Technique: Left: CT. Right: PSMA PET, same axial level, 18F tracer. slice position z = -790 mm.
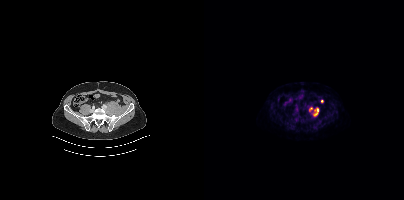
Findings: Coordinates are pixels of the whole 404×200 image, on the PET (right) panel. PSMA-avid tumor lesion bounding boxes (x1, y1, x2, y2): x1=313 y1=107 x2=318 y2=116 | x1=309 y1=107 x2=312 y2=111. Small PSMA-avid focus (2 to 4 PET voxels across) near (center x, center y): (322, 101).